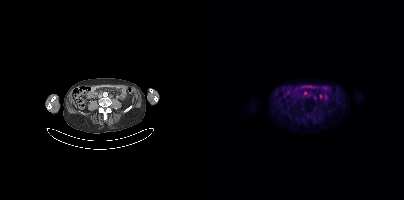
Paired axial CT (left) and PSMA PET (right), 18F tracer. Coordinates are pixels of the whole 404×200 image, on the PET (right) panel. Small PSMA-avid focus (2 to 4 PET voxels across) near (center x, center y): (305, 92).